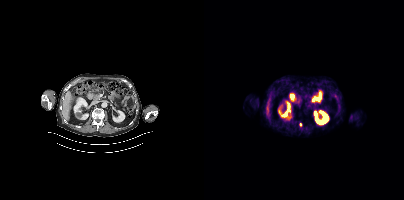
Technique: Two-panel axial: CT | PSMA PET, [18F]PSMA-1007 tracer. slice 204 of 427. PET matrix 200×200, 4.1 mm in-plane voxel size.
Findings: Coordinates are pixels of the whole 404×200 image, on the PET (right) panel. Small PSMA-avid focus (2 to 4 PET voxels across) near (center x, center y): (300, 124).